- Left: CT. Right: PSMA PET, same axial level, 18F-PSMA tracer
- PET matrix 256×256, 2.7 mm in-plane voxel size
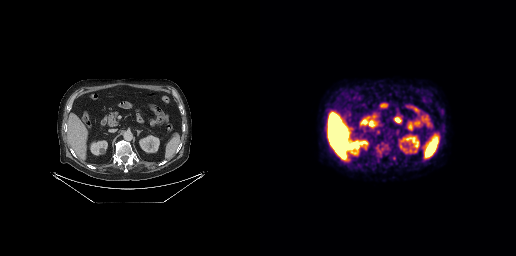
Findings: Coordinates are pixels of the whole 516×256 image, on the PET (right) panel. Small PSMA-avid focus (2 to 4 PET voxels across) near (center x, center y): (378, 131).